An anonymization step blacked out a rectangle over the head in this scan.
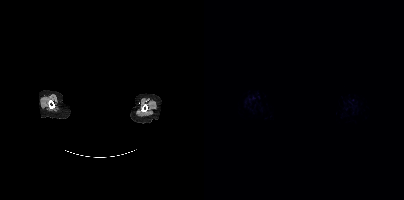
No PSMA-avid tumor lesions on this slice.